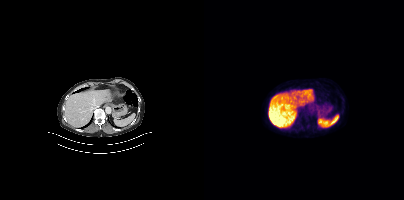
No tumor lesions annotated on this slice.